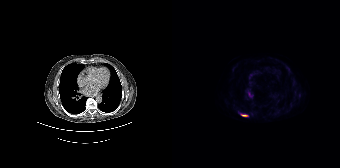
modality: PSMA PET/CT | tracer: 18F | view: axial | PET matrix: 168×168
Coordinates are pixels of the whole 340×168 image, on the PET (right) panel. PSMA-avid tumor lesion bounding box (x1, y1, x2, y2): x1=241 y1=114 x2=248 y2=116.